modality: PSMA PET/CT | tracer: 18F | view: axial
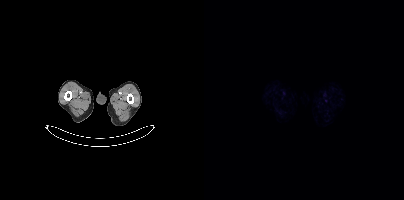
Negative for PSMA-avid disease on this slice.